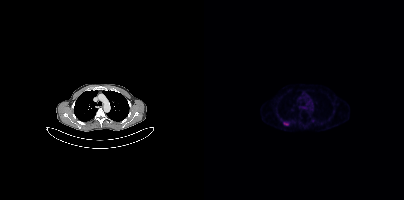
{"modality":"PSMA PET/CT","view":"axial","tracer":"[68Ga]Ga-PSMA-11","image_size":[404,200],"boxes_on":"pet_panel","coord_format":"x0,y0,x1,y1","lesion_bboxes":[[283,122,288,125]]}